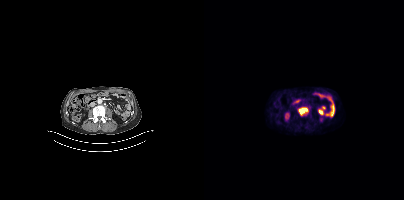
modality: PSMA PET/CT | tracer: 18F-PSMA | view: axial
Coordinates are pixels of the whole 404×200 image, on the PET (right) panel. PSMA-avid tumor lesion bounding box (x0,y0,x1,y1): [298,107,308,115].